- Paired axial CT (left) and PSMA PET (right), [68Ga]Ga-PSMA-11 tracer
- acquired on Siemens Biograph 64-4R TruePoint
- the face region was removed for patient privacy by blanking a rectangle over the head
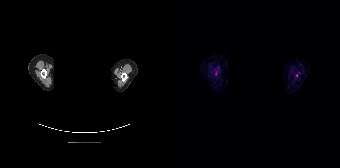
Findings: Negative for PSMA-avid disease on this slice.